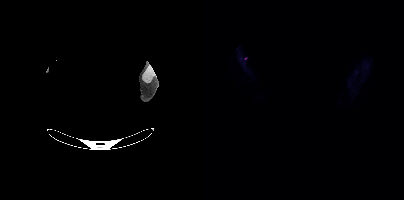
Findings: This slice has no annotated PSMA-avid lesion.
- an anonymization step blacked out a rectangle over the head in this scan
- Left: CT. Right: PSMA PET, same axial level, 18F tracer
- acquired on Siemens Biograph mCT Flow 20
- slice position z = -281 mm
- PET matrix 200×200, 4.1 mm in-plane voxel size